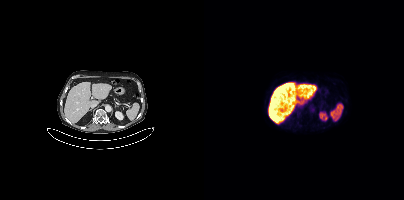
No PSMA-avid tumor lesions on this slice. Left: CT. Right: PSMA PET, same axial level, 18F-PSMA tracer. Acquired on Siemens Biograph mCT Flow 20.